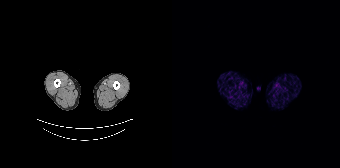
No tumor lesions annotated on this slice.